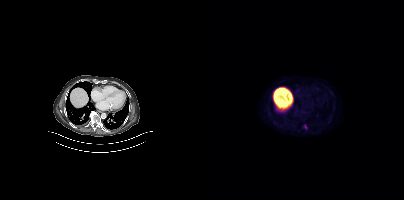
Coordinates are pixels of the whole 404×200 image, on the PET (right) panel. PSMA-avid tumor lesion bounding box (x0,y0,x1,y1): [304,124,306,128]. Two-panel axial: CT | PSMA PET, [18F]PSMA-1007 tracer. Acquired on Siemens Biograph mCT Flow 20. PET matrix 200×200, 4.1 mm in-plane voxel size.